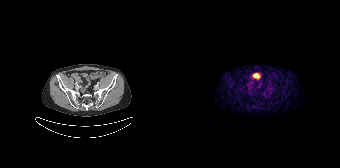
No tumor lesions annotated on this slice.
modality: PSMA PET/CT | tracer: [68Ga]Ga-PSMA-11 | view: axial